Left: CT. Right: PSMA PET, same axial level, [18F]PSMA-1007 tracer. Acquired on Siemens Biograph mCT Flow 20. PET matrix 200×200, 4.1 mm in-plane voxel size.
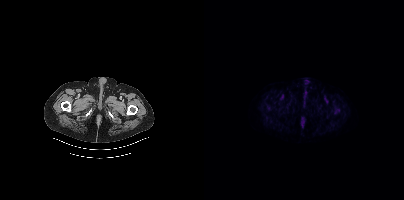
Coordinates are pixels of the whole 404×200 image, on the PET (right) panel. PSMA-avid tumor lesion bounding boxes:
| # | x0 | y0 | x1 | y1 |
|---|---|---|---|---|
| 1 | 336 | 108 | 339 | 112 |